Paired axial CT (left) and PSMA PET (right), 18F tracer. Slice position z = -985 mm. PET matrix 168×168, 4.1 mm in-plane voxel size.
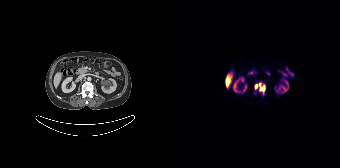
Coordinates are pixels of the whole 340×168 image, on the PET (right) panel. (showing 1 of 2 foci) PSMA-avid tumor lesion bounding box (x1, y1, x2, y2): x1=254 y1=82 x2=265 y2=95.